- Left: CT. Right: PSMA PET, same axial level, [18F]PSMA-1007 tracer
- acquired on Siemens Biograph mCT Flow 20
- slice position z = -590 mm
- PET matrix 200×200, 4.1 mm in-plane voxel size
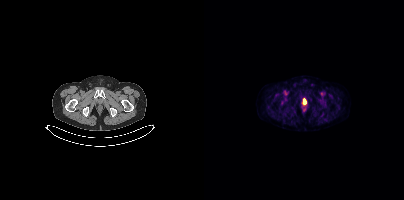
Findings: Coordinates are pixels of the whole 404×200 image, on the PET (right) panel. PSMA-avid tumor lesion bounding box (x0, y0)-(x1, y1): (303, 99)-(306, 103).